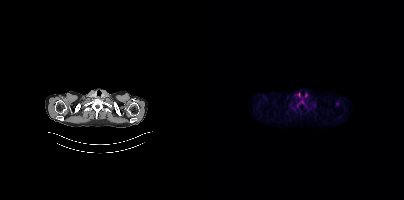
Two-panel axial: CT | PSMA PET, 18F tracer. Slice 340 of 413. This slice has no annotated PSMA-avid lesion.